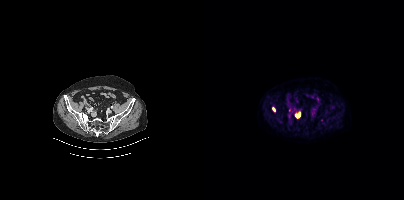
Paired axial CT (left) and PSMA PET (right), 18F-PSMA tracer. Slice 108 of 452. Coordinates are pixels of the whole 404×200 image, on the PET (right) panel. PSMA-avid tumor lesion bounding box (x1, y1, x2, y2): x1=295 y1=113 x2=300 y2=117. Small PSMA-avid focus (2 to 4 PET voxels across) near (center x, center y): (273, 109).